Two-panel axial: CT | PSMA PET, 68Ga-PSMA tracer. PET matrix 256×256, 2.7 mm in-plane voxel size.
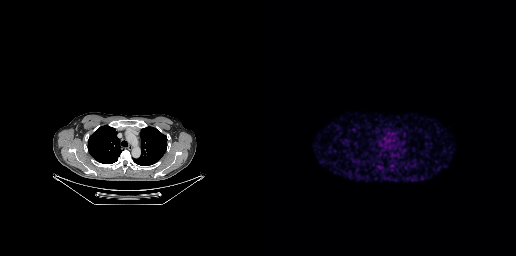
Negative for PSMA-avid disease on this slice.